Two-panel axial: CT | PSMA PET, 18F tracer. Slice position z = -482 mm. PET matrix 200×200, 4.1 mm in-plane voxel size.
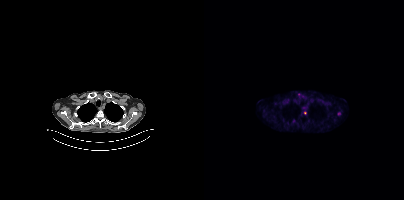
Coordinates are pixels of the whole 404×200 image, on the PET (right) panel. (showing 3 of 5 foci) Small PSMA-avid foci (2 to 4 PET voxels across) near (center x, center y): (305, 112) / (339, 113) / (294, 121).